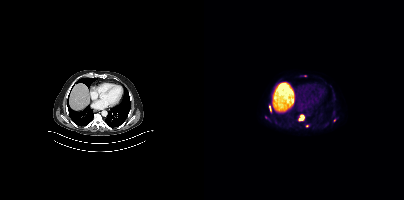
Coordinates are pixels of the whole 404×200 image, on the PET (right) panel. PSMA-avid tumor lesion bounding boxes (x0, y0)-(x1, y1): (298, 114)-(304, 121); (269, 106)-(271, 111). Small PSMA-avid foci (2 to 4 PET voxels across) near (center x, center y): (305, 75); (307, 125); (334, 120).